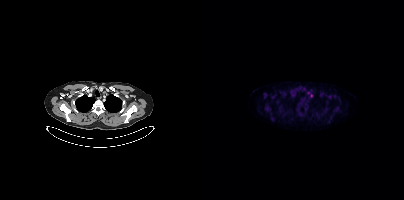
Findings: Coordinates are pixels of the whole 404×200 image, on the PET (right) panel. Small PSMA-avid focus (2 to 4 PET voxels across) near (center x, center y): (311, 95).
Technique: Paired axial CT (left) and PSMA PET (right), 18F-PSMA tracer. PET matrix 200×200, 4.1 mm in-plane voxel size.